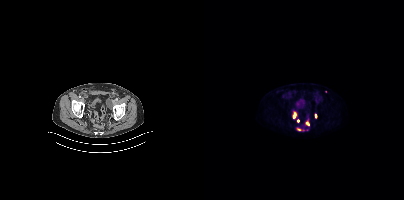
Technique: Paired axial CT (left) and PSMA PET (right), 18F tracer. slice 77 of 411.
Findings: Coordinates are pixels of the whole 404×200 image, on the PET (right) panel. (showing 5 of 6 foci) PSMA-avid tumor lesion bounding boxes (x0,y0,x1,y1): [292,111,296,118], [305,121,309,125], [297,128,301,130]. Small PSMA-avid foci (2 to 4 PET voxels across) near (center x, center y): (298, 120), (315, 115).